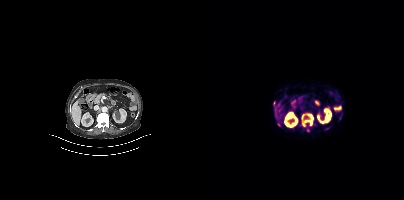
Findings: Coordinates are pixels of the whole 404×200 image, on the PET (right) panel. (showing 4 of 7 foci) PSMA-avid tumor lesion bounding box (x0, y0)-(x1, y1): (301, 113)-(315, 126). Small PSMA-avid foci (2 to 4 PET voxels across) near (center x, center y): (274, 102) | (279, 125) | (307, 130).
- Paired axial CT (left) and PSMA PET (right), 68Ga tracer
- slice position z = 650 mm